Paired axial CT (left) and PSMA PET (right), [18F]PSMA-1007 tracer. Acquired on Siemens Biograph 64-4R TruePoint. De-identified by setting a box covering the face to black before release.
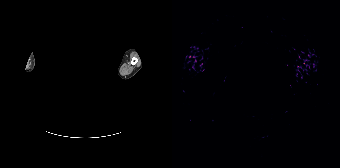
No tumor lesions annotated on this slice.